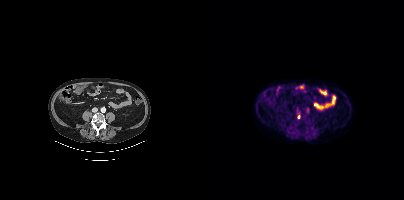
Technique: Two-panel axial: CT | PSMA PET, 18F-PSMA tracer. acquired on Siemens Biograph mCT Flow 20.
Findings: Coordinates are pixels of the whole 404×200 image, on the PET (right) panel. Small PSMA-avid focus (2 to 4 PET voxels across) near (center x, center y): (298, 116).